The head region is masked for de-identification. Left: CT. Right: PSMA PET, same axial level, [18F]PSMA-1007 tracer. Acquired on Siemens Biograph mCT Flow 20. Slice 383 of 431.
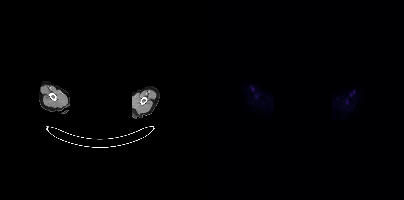
No PSMA-avid tumor lesions on this slice.